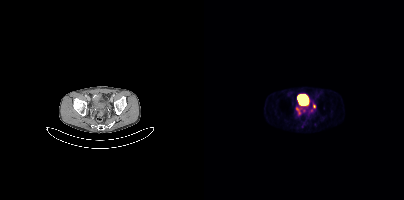
Findings: Coordinates are pixels of the whole 404×200 image, on the PET (right) panel. (showing 3 of 4 foci) PSMA-avid tumor lesion bounding box (x0, y0)-(x1, y1): (296, 107)-(301, 114). Small PSMA-avid foci (2 to 4 PET voxels across) near (center x, center y): (314, 105); (309, 112).
Technique: Two-panel axial: CT | PSMA PET, 68Ga-PSMA tracer. acquired on Siemens Biograph mCT Flow 20. PET matrix 200×200, 4.1 mm in-plane voxel size.